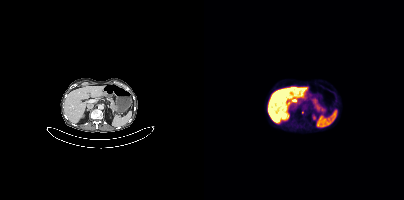
{"modality":"PSMA PET/CT","view":"axial","tracer":"[18F]PSMA-1007","image_size":[404,200],"boxes_on":"pet_panel","coord_format":"x0,y0,x1,y1","lesion_bboxes":[],"small_foci_centers":[[302,112]]}